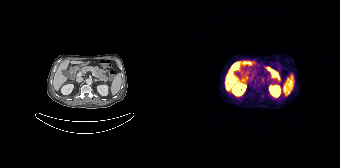
Negative for PSMA-avid disease on this slice.